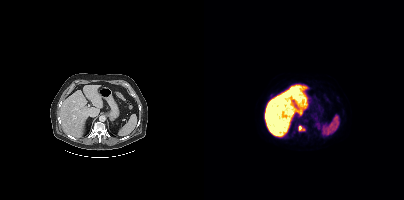
Findings: Coordinates are pixels of the whole 404×200 image, on the PET (right) panel. PSMA-avid tumor lesion bounding box (x0, y0)-(x1, y1): (298, 125)-(304, 130).
- Two-panel axial: CT | PSMA PET, 18F tracer
- slice 228 of 417